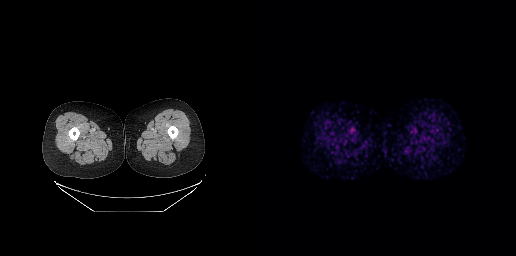
{"image_size":[516,256],"boxes_on":"pet_panel","coord_format":"x0,y0,x1,y1","psma_avid_lesions":false,"modality":"PSMA PET/CT","view":"axial","tracer":"[18F]PSMA-1007"}